The face region was removed for patient privacy by blanking a rectangle over the head.
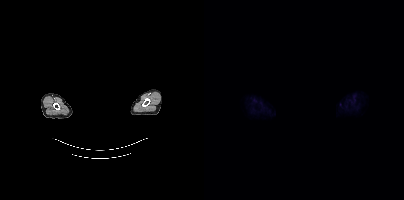
Negative for PSMA-avid disease on this slice.